modality: PSMA PET/CT | tracer: 18F-PSMA | view: axial
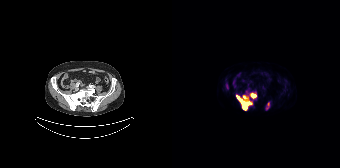
Coordinates are pixels of the whole 340×168 image, on the PET (right) panel. PSMA-avid tumor lesion bounding box (x0,y0,x1,y1): [236,92,256,110]. Small PSMA-avid foci (2 to 4 PET voxels across) near (center x, center y): (268, 104) (267, 107).